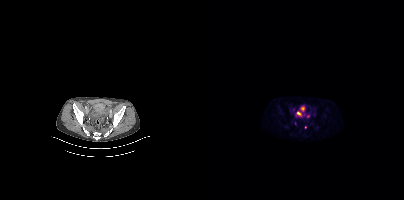
Coordinates are pixels of the whole 404×200 image, on the PET (right) panel. (showing 3 of 5 foci) PSMA-avid tumor lesion bounding box (x1, y1, x2, y2): x1=296 y1=111 x2=301 y2=116. Small PSMA-avid foci (2 to 4 PET voxels across) near (center x, center y): (302, 109); (305, 127).
modality: PSMA PET/CT | tracer: [18F]PSMA-1007 | view: axial